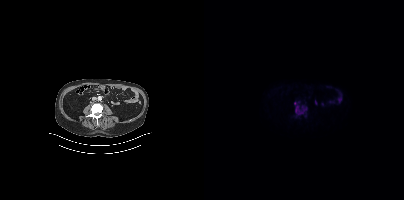
Coordinates are pixels of the whole 404×200 image, on the PET (right) panel. PSMA-avid tumor lesion bounding box (x0,y0,x1,y1): [297,106,307,116].
modality: PSMA PET/CT | tracer: 18F | view: axial